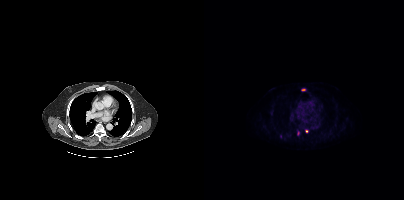
{"image_size":[404,200],"boxes_on":"pet_panel","coord_format":"x0,y0,x1,y1","partial":true,"lesion_bboxes":[],"small_foci_centers":[[303,89],[306,131]],"modality":"PSMA PET/CT","view":"axial","tracer":"[18F]PSMA-1007"}